- Two-panel axial: CT | PSMA PET, [18F]PSMA-1007 tracer
- slice position z = -1301 mm
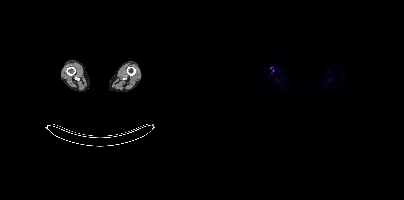
Findings: Only PSMA-avid lesion pieces thinner than 2 PET voxels on this slice (not listed).